Paired axial CT (left) and PSMA PET (right), 68Ga-PSMA tracer. Acquired on Siemens Biograph 64-4R TruePoint. Slice 51 of 165.
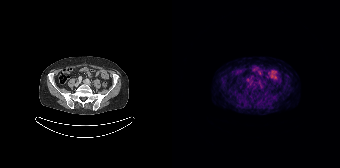
No PSMA-avid tumor lesions on this slice.